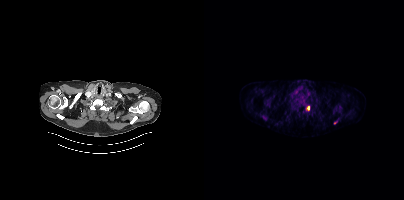
Paired axial CT (left) and PSMA PET (right), 18F tracer. Acquired on Siemens Biograph mCT Flow 20. PET matrix 200×200, 4.1 mm in-plane voxel size.
Coordinates are pixels of the whole 404×200 image, on the PET (right) panel. PSMA-avid tumor lesion bounding boxes:
| # | x0 | y0 | x1 | y1 |
|---|---|---|---|---|
| 1 | 291 | 105 | 297 | 110 |
| 2 | 300 | 98 | 304 | 102 |
| 3 | 262 | 115 | 266 | 120 |
| 4 | 307 | 106 | 309 | 110 |
| 5 | 334 | 120 | 338 | 123 |